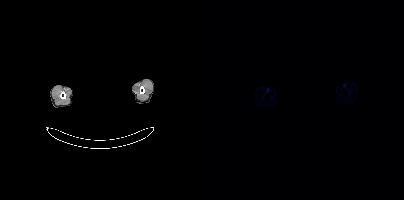
{"modality":"PSMA PET/CT","view":"axial","tracer":"68Ga","image_size":[404,200],"boxes_on":"pet_panel","coord_format":"x0,y0,x1,y1","psma_avid_lesions":false,"deidentification":"head region blacked out before release"}